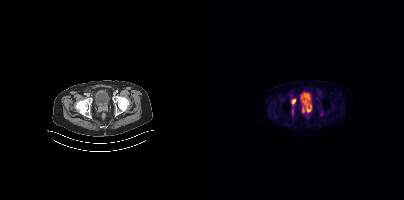
Findings: Coordinates are pixels of the whole 404×200 image, on the PET (right) panel. (showing 2 of 3 foci) PSMA-avid tumor lesion bounding boxes (x1, y1, x2, y2): x1=302 y1=105 x2=311 y2=113 / x1=291 y1=99 x2=295 y2=104.
- Two-panel axial: CT | PSMA PET, [18F]PSMA-1007 tracer
- acquired on Siemens Biograph mCT Flow 20
- slice 75 of 411
- PET matrix 200×200, 4.1 mm in-plane voxel size